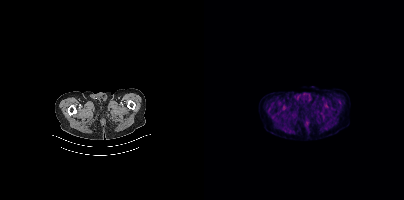
Paired axial CT (left) and PSMA PET (right), 18F-PSMA tracer. Acquired on Siemens Biograph mCT Flow 20. No tumor lesions annotated on this slice.